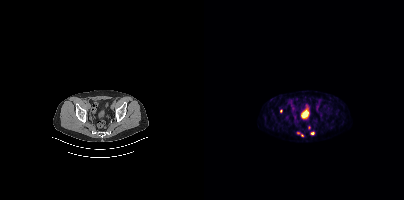
Coordinates are pixels of the whole 404×200 image, on the PET (right) panel. (showing 4 of 5 foci) Small PSMA-avid foci (2 to 4 PET voxels across) near (center x, center y): (312, 133) / (302, 135) / (298, 132) / (280, 110).